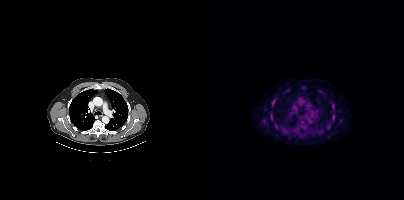
Findings: Coordinates are pixels of the whole 404×200 image, on the PET (right) panel. PSMA-avid tumor lesion bounding boxes (x0,y0,x1,y1): [271,99,275,103]; [332,103,334,108]. Small PSMA-avid foci (2 to 4 PET voxels across) near (center x, center y): (333, 118); (271, 118).
Technique: Left: CT. Right: PSMA PET, same axial level, [18F]PSMA-1007 tracer. acquired on Siemens Biograph mCT Flow 20. slice 313 of 438. PET matrix 200×200, 4.1 mm in-plane voxel size.